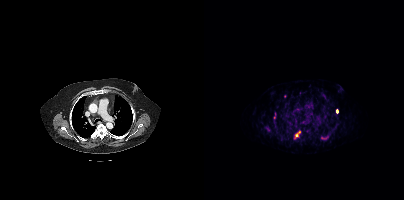
Coordinates are pixels of the whole 404×200 image, on the PET (right) panel. (showing 3 of 4 foci) PSMA-avid tumor lesion bounding boxes (x0, y0)-(x1, y1): (293, 130)-(301, 139) | (336, 109)-(338, 113). Small PSMA-avid focus (2 to 4 PET voxels across) near (center x, center y): (284, 96).